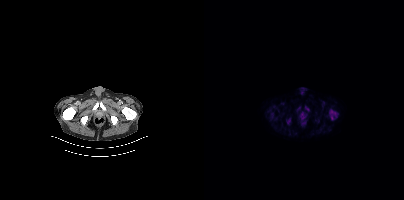
Technique: Left: CT. Right: PSMA PET, same axial level, 18F tracer. slice position z = -880 mm.
Findings: Coordinates are pixels of the whole 404×200 image, on the PET (right) panel. PSMA-avid tumor lesion bounding boxes (x1, y1, x2, y2): x1=329 y1=109 x2=338 y2=120 | x1=287 y1=119 x2=290 y2=123.